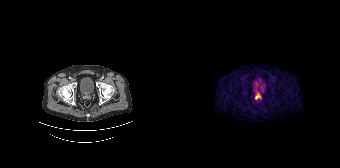
modality: PSMA PET/CT | tracer: [68Ga]Ga-PSMA-11 | view: axial | PET matrix: 168×168
Coordinates are pixels of the whole 340×168 image, on the PET (right) panel. PSMA-avid tumor lesion bounding box (x0, y0)-(x1, y1): (255, 94)-(259, 97).